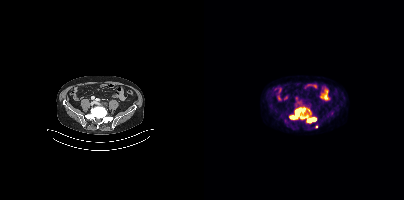
Paired axial CT (left) and PSMA PET (right), 18F tracer. Acquired on Siemens Biograph mCT Flow 20. Slice 132 of 429.
Coordinates are pixels of the whole 404×200 image, on the PET (right) panel. PSMA-avid tumor lesion bounding boxes:
| # | x0 | y0 | x1 | y1 |
|---|---|---|---|---|
| 1 | 290 | 107 | 317 | 123 |
Small PSMA-avid foci (2 to 4 PET voxels across) near (center x, center y): (316, 126); (308, 110).